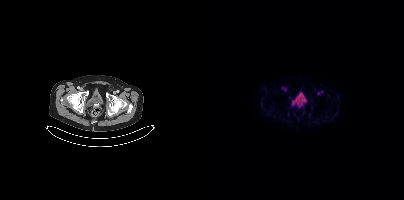
modality: PSMA PET/CT | tracer: 18F | view: axial
No PSMA-avid tumor lesions on this slice.